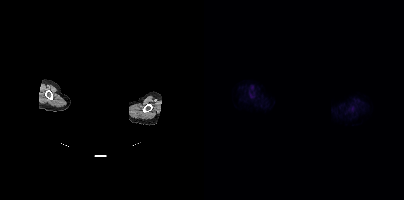
{"modality":"PSMA PET/CT","view":"axial","tracer":"18F-PSMA","image_size":[404,200],"boxes_on":"pet_panel","coord_format":"x0,y0,x1,y1","deidentification":"head region blanked (face removed)","psma_avid_lesions":false}